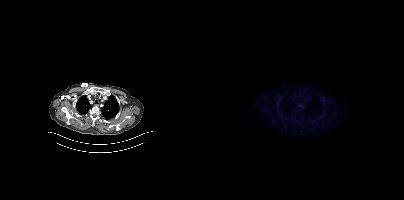
No tumor lesions annotated on this slice.